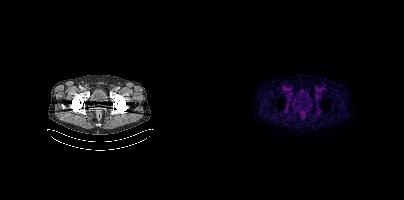
{"modality":"PSMA PET/CT","view":"axial","tracer":"18F-PSMA","image_size":[404,200],"boxes_on":"pet_panel","coord_format":"x0,y0,x1,y1","psma_avid_lesions":false}